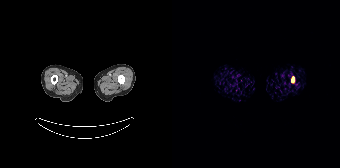
modality: PSMA PET/CT | tracer: 68Ga | view: axial
Coordinates are pixels of the whole 340×168 image, on the PET (right) panel. PSMA-avid tumor lesion bounding box (x0, y0)-(x1, y1): (292, 77)-(294, 81).